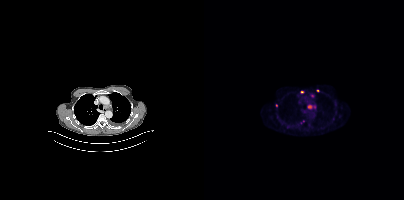
Coordinates are pixels of the whole 404×200 image, on the PET (right) panel. (showing 4 of 7 foci) PSMA-avid tumor lesion bounding box (x0, y0)-(x1, y1): (307, 105)-(312, 108). Small PSMA-avid foci (2 to 4 PET voxels across) near (center x, center y): (312, 95) | (314, 107) | (317, 90). Two-panel axial: CT | PSMA PET, 18F tracer. Slice position z = 432 mm. PET matrix 200×200, 4.1 mm in-plane voxel size.